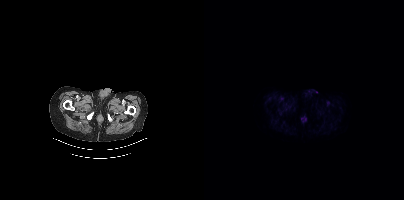
Negative for PSMA-avid disease on this slice.